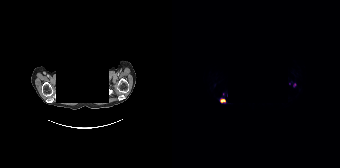
Technique: Two-panel axial: CT | PSMA PET, 18F tracer. slice 137 of 165. PET matrix 168×168, 4.1 mm in-plane voxel size.
Note: The head region is masked for de-identification.
Findings: Coordinates are pixels of the whole 340×168 image, on the PET (right) panel. (showing 2 of 3 foci) PSMA-avid tumor lesion bounding box (x1, y1, x2, y2): x1=220 y1=98 x2=225 y2=102. Small PSMA-avid focus (2 to 4 PET voxels across) near (center x, center y): (294, 84).